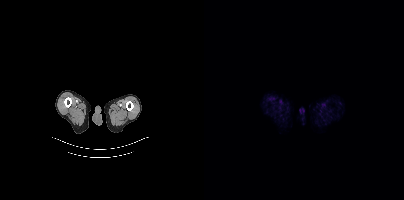
Negative for PSMA-avid disease on this slice. Two-panel axial: CT | PSMA PET, 18F-PSMA tracer. Acquired on Siemens Biograph mCT Flow 20. Slice position z = -388 mm.